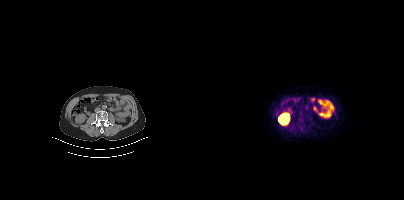
This slice has no annotated PSMA-avid lesion.